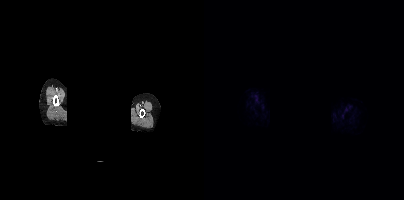
An anonymization step blacked out a rectangle over the head in this scan. Left: CT. Right: PSMA PET, same axial level, [68Ga]Ga-PSMA-11 tracer. No tumor lesions annotated on this slice.